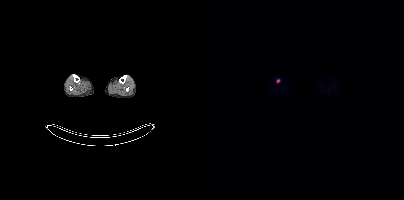
Paired axial CT (left) and PSMA PET (right), [18F]PSMA-1007 tracer. Slice 194 of 963. PET matrix 200×200, 4.1 mm in-plane voxel size. Coordinates are pixels of the whole 404×200 image, on the PET (right) panel. Small PSMA-avid focus (2 to 4 PET voxels across) near (center x, center y): (277, 80).